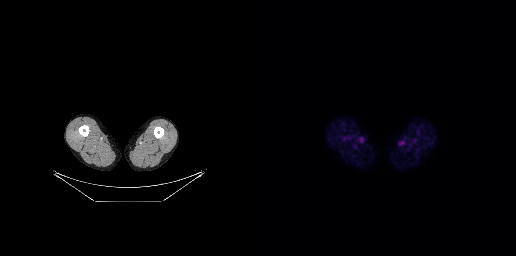
Negative for PSMA-avid disease on this slice.